Paired axial CT (left) and PSMA PET (right), [68Ga]Ga-PSMA-11 tracer. Acquired on Siemens Biograph 64-4R TruePoint. Slice position z = -1362 mm. PET matrix 168×168, 4.1 mm in-plane voxel size.
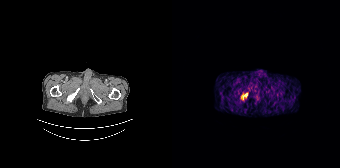
Coordinates are pixels of the whole 340×168 image, on the PET (right) panel. PSMA-avid tumor lesion bounding boxes:
| # | x0 | y0 | x1 | y1 |
|---|---|---|---|---|
| 1 | 242 | 93 | 247 | 99 |